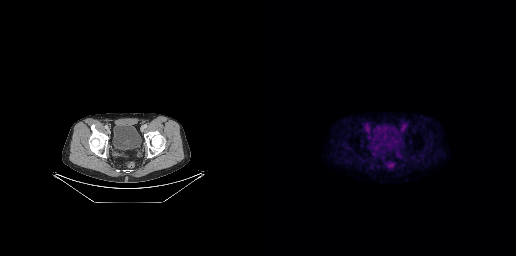
{"modality":"PSMA PET/CT","view":"axial","tracer":"18F","image_size":[516,256],"boxes_on":"pet_panel","coord_format":"x0,y0,x1,y1","lesion_bboxes":[[383,135,386,140],[386,143,390,146]],"small_foci_centers":[[380,143],[383,144]]}